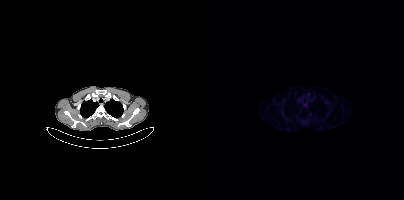
No PSMA-avid tumor lesions on this slice. Left: CT. Right: PSMA PET, same axial level, [68Ga]Ga-PSMA-11 tracer. Acquired on Siemens Biograph mCT Flow 20.